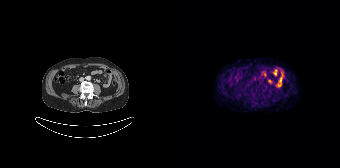
No tumor lesions annotated on this slice.